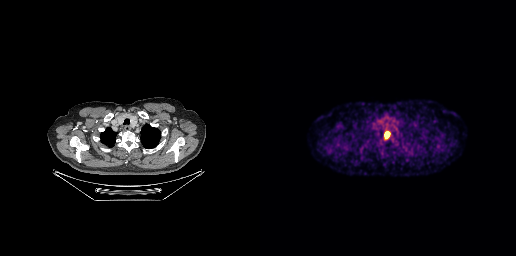
modality: PSMA PET/CT | tracer: 18F-PSMA | view: axial | PET matrix: 256×256
Coordinates are pixels of the whole 516×256 image, on the PET (right) panel. PSMA-avid tumor lesion bounding box (x0, y0)-(x1, y1): (384, 131)-(389, 138).